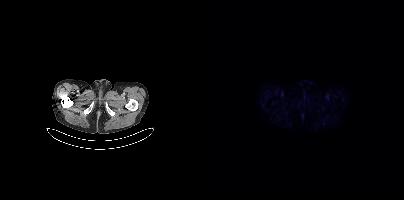
Technique: Two-panel axial: CT | PSMA PET, [18F]PSMA-1007 tracer. acquired on Siemens Biograph mCT Flow 20. slice position z = -286 mm.
Findings: No PSMA-avid tumor lesions on this slice.